Technique: Left: CT. Right: PSMA PET, same axial level, [18F]PSMA-1007 tracer. acquired on Siemens Biograph mCT Flow 20. slice position z = -1212 mm.
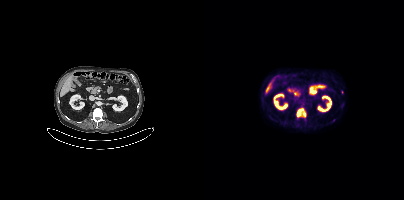
Findings: Coordinates are pixels of the whole 404×200 image, on the PET (right) panel. (showing 1 of 2 foci) PSMA-avid tumor lesion bounding box (x0,y0,x1,y1): [296,108,305,117].